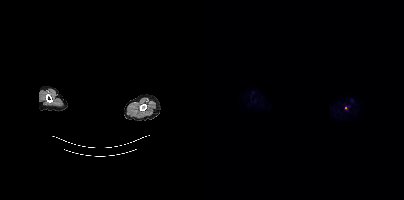
Two-panel axial: CT | PSMA PET, 18F tracer. PET matrix 200×200, 4.1 mm in-plane voxel size. De-identified by setting a box covering the face to black before release. Coordinates are pixels of the whole 404×200 image, on the PET (right) panel. Small PSMA-avid focus (2 to 4 PET voxels across) near (center x, center y): (345, 107).